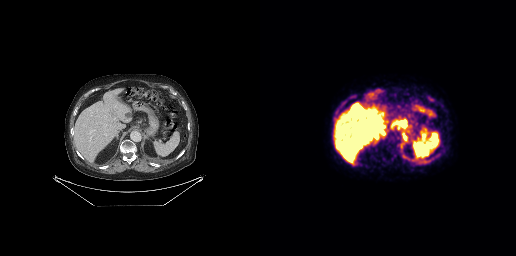
{"modality":"PSMA PET/CT","view":"axial","tracer":"18F-PSMA","image_size":[516,256],"boxes_on":"pet_panel","coord_format":"x0,y0,x1,y1","lesion_bboxes":[],"small_foci_centers":[[431,99]]}